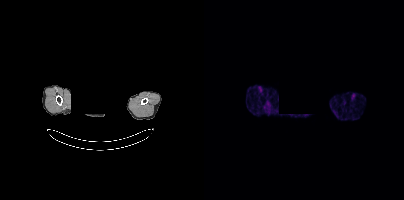
This slice has no annotated PSMA-avid lesion. The head region is masked for de-identification. Two-panel axial: CT | PSMA PET, 68Ga-PSMA tracer.